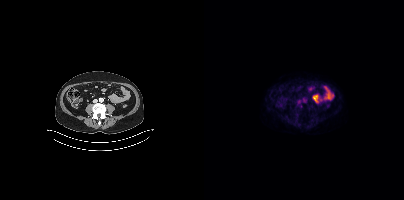
Paired axial CT (left) and PSMA PET (right), 18F-PSMA tracer. Acquired on Siemens Biograph mCT Flow 20. No PSMA-avid tumor lesions on this slice.